- face de-identified by blanking a block of the head
- Left: CT. Right: PSMA PET, same axial level, 18F tracer
- PET matrix 200×200, 4.1 mm in-plane voxel size
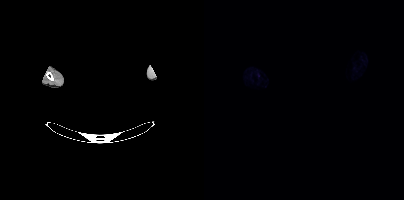
Findings: No tumor lesions annotated on this slice.